Paired axial CT (left) and PSMA PET (right), 18F-PSMA tracer. Acquired on GE Discovery 690. Slice position z = -233 mm. PET matrix 256×256, 2.7 mm in-plane voxel size.
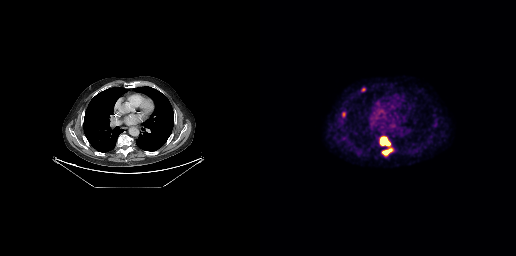
Coordinates are pixels of the whole 516×256 image, on the PET (right) panel. PSMA-avid tumor lesion bounding boxes:
| # | x0 | y0 | x1 | y1 |
|---|---|---|---|---|
| 1 | 380 | 136 | 390 | 146 |
| 2 | 382 | 148 | 392 | 155 |
| 3 | 342 | 112 | 345 | 117 |
| 4 | 361 | 88 | 365 | 91 |
Small PSMA-avid focus (2 to 4 PET voxels across) near (center x, center y): (435, 124).